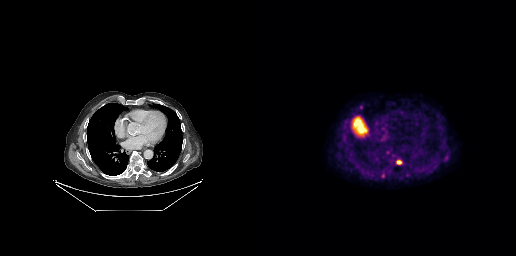
Two-panel axial: CT | PSMA PET, [18F]PSMA-1007 tracer. Slice position z = -307 mm. PET matrix 256×256, 2.7 mm in-plane voxel size. Coordinates are pixels of the whole 516×256 image, on the PET (right) panel. PSMA-avid tumor lesion bounding box (x0,y0,x1,y1): [397,161,401,163]. Small PSMA-avid foci (2 to 4 PET voxels across) near (center x, center y): (382, 175); (361, 107).